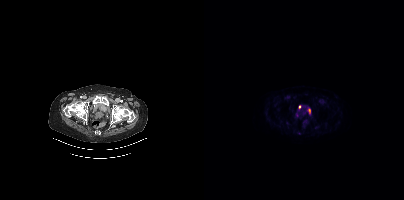
{"image_size":[404,200],"boxes_on":"pet_panel","coord_format":"x0,y0,x1,y1","partial":true,"lesion_bboxes":[[308,108,310,113]],"small_foci_centers":[[299,106],[296,114]],"modality":"PSMA PET/CT","view":"axial","tracer":"18F-PSMA"}